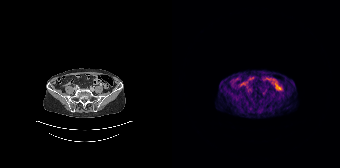
Findings: No PSMA-avid tumor lesions on this slice.
Technique: Paired axial CT (left) and PSMA PET (right), 68Ga-PSMA tracer. acquired on Siemens Biograph 64-4R TruePoint.